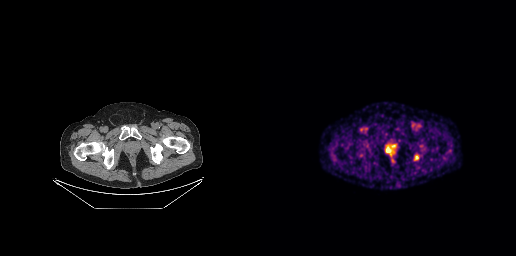
Coordinates are pixels of the whole 516×256 image, on the PET (right) panel. Small PSMA-avid focus (2 to 4 PET voxels across) near (center x, center y): (416, 157). Paired axial CT (left) and PSMA PET (right), 68Ga-PSMA tracer. PET matrix 256×256, 2.7 mm in-plane voxel size.